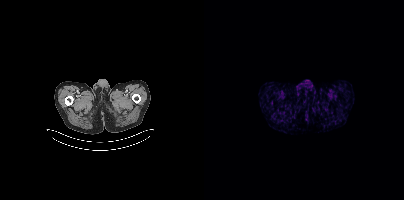
Technique: Left: CT. Right: PSMA PET, same axial level, [68Ga]Ga-PSMA-11 tracer.
Findings: Negative for PSMA-avid disease on this slice.